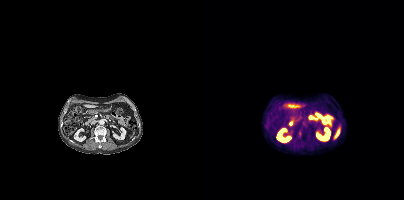
Coordinates are pixels of the whole 404×200 image, on the PET (right) panel. Small PSMA-avid focus (2 to 4 PET voxels across) near (center x, center y): (299, 133). Left: CT. Right: PSMA PET, same axial level, 18F tracer. Acquired on Siemens Biograph mCT Flow 20. PET matrix 200×200, 4.1 mm in-plane voxel size.